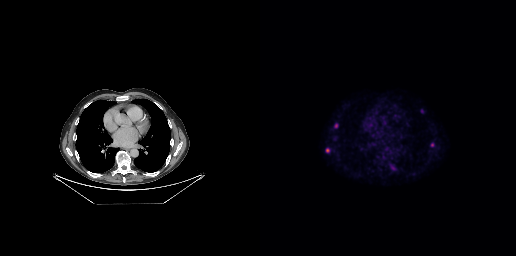
Technique: Left: CT. Right: PSMA PET, same axial level, [18F]PSMA-1007 tracer. acquired on GE Discovery 690. PET matrix 256×256, 2.7 mm in-plane voxel size.
Findings: Coordinates are pixels of the whole 516×256 image, on the PET (right) panel. PSMA-avid tumor lesion bounding boxes (x0, y0)-(x1, y1): (334, 123)-(338, 127) / (326, 148)-(329, 152). Small PSMA-avid focus (2 to 4 PET voxels across) near (center x, center y): (432, 144).